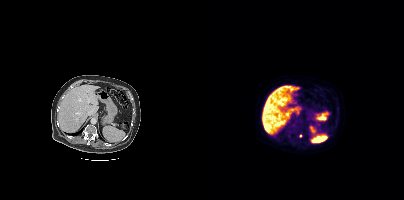
{"image_size":[404,200],"boxes_on":"pet_panel","coord_format":"x0,y0,x1,y1","lesion_bboxes":[],"small_foci_centers":[[300,136]],"modality":"PSMA PET/CT","view":"axial","tracer":"[18F]PSMA-1007"}